- Paired axial CT (left) and PSMA PET (right), [18F]PSMA-1007 tracer
- PET matrix 200×200, 4.1 mm in-plane voxel size
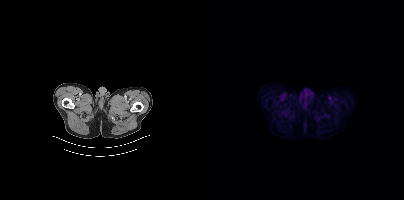
Findings: No tumor lesions annotated on this slice.